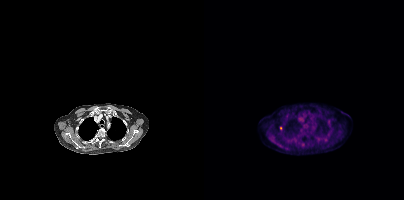
Coordinates are pixels of the whole 404×200 image, on the PET (right) panel. Small PSMA-avid foci (2 to 4 PET voxels across) near (center x, center y): (329, 120) (303, 144) (280, 128) (326, 140) (339, 131) (318, 139).